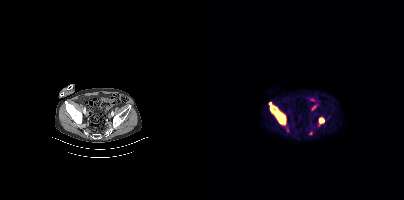
Technique: Two-panel axial: CT | PSMA PET, 18F tracer.
Findings: Coordinates are pixels of the whole 404×200 image, on the PET (right) panel. PSMA-avid tumor lesion bounding boxes (x0, y0)-(x1, y1): (269, 102)-(286, 125) / (317, 117)-(324, 126). Small PSMA-avid foci (2 to 4 PET voxels across) near (center x, center y): (310, 133) / (287, 129).